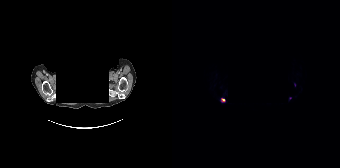
{"modality":"PSMA PET/CT","view":"axial","tracer":"18F","image_size":[340,168],"boxes_on":"pet_panel","coord_format":"x0,y0,x1,y1","lesion_bboxes":[[221,98,225,102]],"small_foci_centers":[[290,97]],"deidentification":"rectangular block over head set to black"}